Two-panel axial: CT | PSMA PET, 68Ga tracer. PET matrix 168×168, 4.1 mm in-plane voxel size.
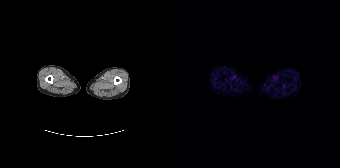
No PSMA-avid tumor lesions on this slice.